Technique: Two-panel axial: CT | PSMA PET, 18F tracer. acquired on GE Discovery 690. PET matrix 256×256, 2.7 mm in-plane voxel size.
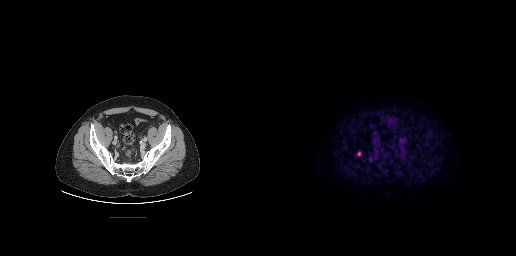
Findings: Coordinates are pixels of the whole 516×256 image, on the PET (right) panel. Small PSMA-avid focus (2 to 4 PET voxels across) near (center x, center y): (359, 154).